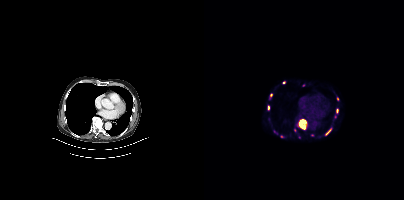
{"modality":"PSMA PET/CT","view":"axial","tracer":"[68Ga]Ga-PSMA-11","image_size":[404,200],"boxes_on":"pet_panel","coord_format":"x0,y0,x1,y1","partial":true,"lesion_bboxes":[[299,120,306,128],[325,128,331,135]],"small_foci_centers":[[268,107],[283,82],[281,136]]}